modality: PSMA PET/CT | tracer: [18F]PSMA-1007 | view: axial | PET matrix: 200×200
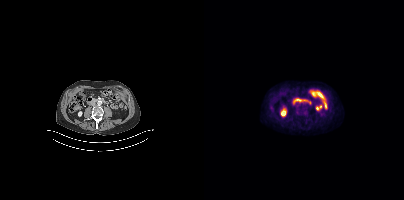
No PSMA-avid tumor lesions on this slice.